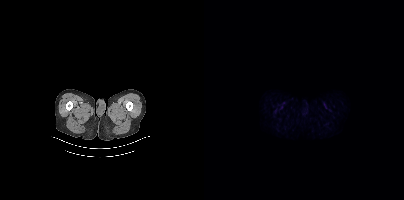
No tumor lesions annotated on this slice. Left: CT. Right: PSMA PET, same axial level, [18F]PSMA-1007 tracer. Acquired on Siemens Biograph mCT Flow 20.